Paired axial CT (left) and PSMA PET (right), 68Ga-PSMA tracer. Slice position z = -480 mm.
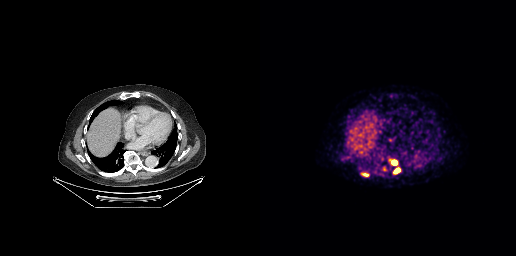
Coordinates are pixels of the whole 516×256 image, on the PET (right) panel. (showing 4 of 5 foci) PSMA-avid tumor lesion bounding boxes (x1, y1, x2, y2): x1=391 y1=159 x2=397 y2=165 | x1=393 y1=167 x2=400 y2=173 | x1=382 y1=166 x2=387 y2=171 | x1=362 y1=173 x2=368 y2=176.